Left: CT. Right: PSMA PET, same axial level, [18F]PSMA-1007 tracer. Acquired on Siemens Biograph mCT Flow 20. PET matrix 200×200, 4.1 mm in-plane voxel size.
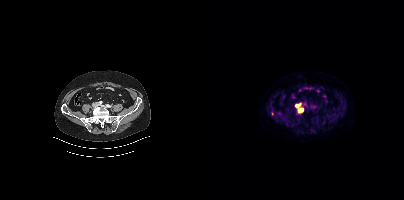
Coordinates are pixels of the whole 404×200 image, on the PET (right) panel. PSMA-avid tumor lesion bounding boxes:
| # | x0 | y0 | x1 | y1 |
|---|---|---|---|---|
| 1 | 298 | 108 | 303 | 112 |
| 2 | 295 | 104 | 300 | 107 |